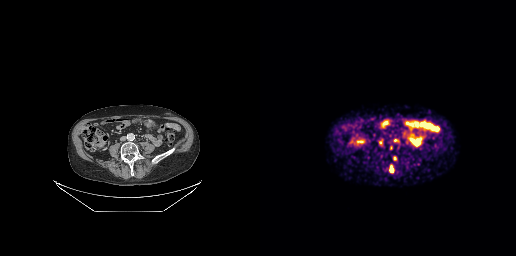
Coordinates are pixels of the whole 516×256 image, on the PET (right) panel. PSMA-avid tumor lesion bounding boxes (x0, y0)-(x1, y1): (393, 156)-(397, 161) | (379, 139)-(382, 145) | (390, 167)-(393, 171) | (390, 145)-(392, 149). Small PSMA-avid foci (2 to 4 PET voxels across) near (center x, center y): (395, 140) | (381, 156).